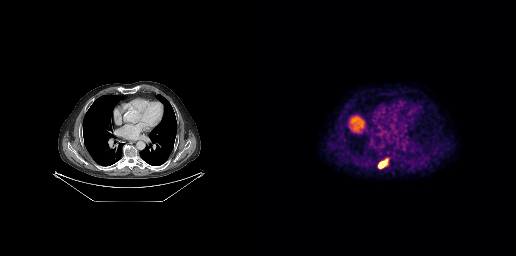
Findings: Coordinates are pixels of the whole 516×256 image, on the PET (right) panel. PSMA-avid tumor lesion bounding box (x0,y0,x1,y1): [378,160,387,167].
- Left: CT. Right: PSMA PET, same axial level, [18F]PSMA-1007 tracer